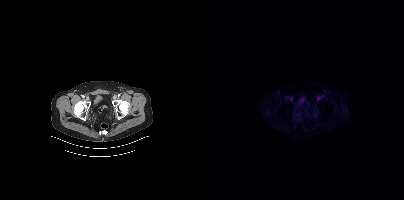
{"modality":"PSMA PET/CT","view":"axial","tracer":"[18F]PSMA-1007","image_size":[404,200],"boxes_on":"pet_panel","coord_format":"x0,y0,x1,y1","psma_avid_lesions":false}